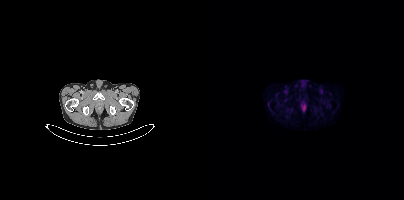
- Two-panel axial: CT | PSMA PET, 18F tracer
- PET matrix 200×200, 4.1 mm in-plane voxel size
Findings: Negative for PSMA-avid disease on this slice.